Paired axial CT (left) and PSMA PET (right), [18F]PSMA-1007 tracer. Acquired on Siemens Biograph mCT Flow 20. Slice position z = -1508 mm.
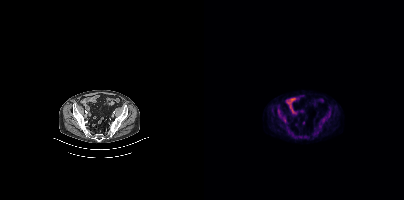
Coordinates are pixels of the whole 404×200 image, on the PET (right) panel. PSMA-avid tumor lesion bounding boxes:
| # | x0 | y0 | x1 | y1 |
|---|---|---|---|---|
| 1 | 320 | 117 | 326 | 123 |
| 2 | 277 | 106 | 281 | 114 |
| 3 | 327 | 109 | 330 | 117 |
| 4 | 282 | 118 | 286 | 122 |
Small PSMA-avid foci (2 to 4 PET voxels across) near (center x, center y): (305, 136); (301, 136).